Paired axial CT (left) and PSMA PET (right), [18F]PSMA-1007 tracer. PET matrix 200×200, 4.1 mm in-plane voxel size.
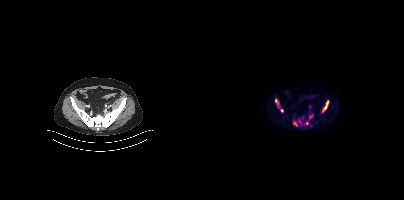
Coordinates are pixels of the whole 404×200 image, on the PET (right) panel. (showing 8 of 10 foci) PSMA-avid tumor lesion bounding boxes (x1, y1, x2, y2): x1=322 y1=100 x2=329 y2=112 / x1=309 y1=114 x2=313 y2=119 / x1=275 y1=99 x2=278 y2=107 / x1=293 y1=122 x2=297 y2=126. Small PSMA-avid foci (2 to 4 PET voxels across) near (center x, center y): (306, 122) / (282, 110) / (299, 119) / (309, 106).